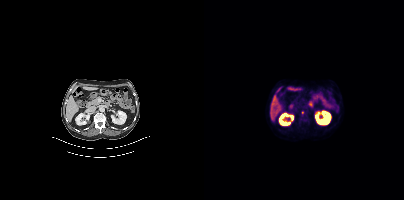
Coordinates are pixels of the whole 404×200 image, on the PET (right) panel. Small PSMA-avid focus (2 to 4 PET voxels across) near (center x, center y): (302, 112). Two-panel axial: CT | PSMA PET, 18F tracer. Slice 203 of 427.